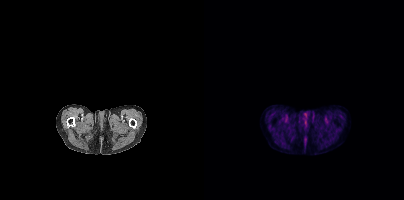
This slice has no annotated PSMA-avid lesion. Left: CT. Right: PSMA PET, same axial level, 18F-PSMA tracer.